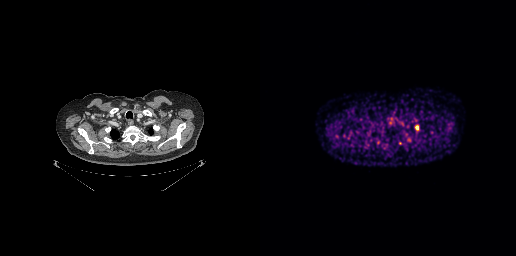
{"modality":"PSMA PET/CT","view":"axial","tracer":"68Ga","image_size":[516,256],"boxes_on":"pet_panel","coord_format":"x0,y0,x1,y1","lesion_bboxes":[[415,125,418,130]]}